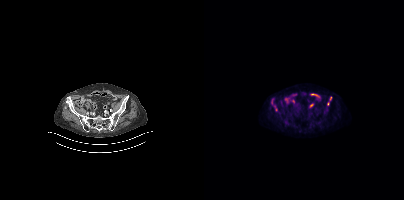
Coordinates are pixels of the whole 404×200 image, on the PET (right) panel. PSMA-avid tumor lesion bounding boxes (x1, y1, x2, y2): x1=273 y1=105 x2=277 y2=110 | x1=329 y1=96 x2=331 y2=100 | x1=271 y1=99 x2=273 y2=104. Small PSMA-avid focus (2 to 4 PET voxels across) near (center x, center y): (328, 103).